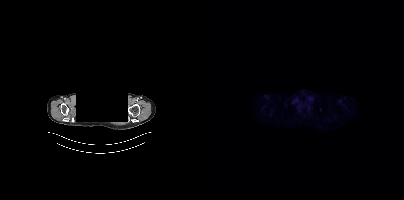
Findings: No tumor lesions annotated on this slice.
Technique: Left: CT. Right: PSMA PET, same axial level, 18F tracer. acquired on Siemens Biograph mCT Flow 20.
Note: The head region is masked for de-identification.